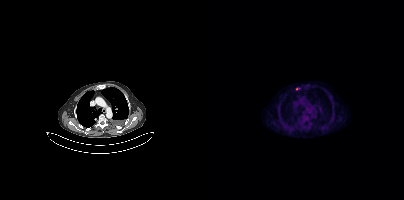
Coordinates are pixels of the whole 404×200 image, on the PET (right) panel. Small PSMA-avid focus (2 to 4 PET voxels across) near (center x, center y): (297, 89).